Left: CT. Right: PSMA PET, same axial level, 18F tracer. Slice 79 of 423. PET matrix 200×200, 4.1 mm in-plane voxel size.
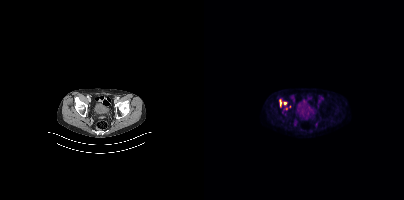
Coordinates are pixels of the whole 404×200 image, on the PET (right) panel. PSMA-avid tumor lesion bounding boxes (partial; 1 more focus not listed):
| # | x0 | y0 | x1 | y1 |
|---|---|---|---|---|
| 1 | 280 | 100 | 281 | 105 |
Small PSMA-avid foci (2 to 4 PET voxels across) near (center x, center y): (285, 103); (286, 108).